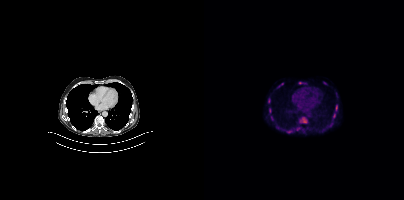
Coordinates are pixels of the whole 404×200 image, on the PET (right) panel. (showing 8 of 9 foci) PSMA-avid tumor lesion bounding boxes (x1, y1, x2, y2): x1=299 y1=117 x2=307 y2=123 / x1=298 y1=81 x2=306 y2=84 / x1=335 y1=105 x2=337 y2=111 / x1=333 y1=113 x2=335 y2=118 / x1=268 y1=98 x2=270 y2=103. Small PSMA-avid foci (2 to 4 PET voxels across) near (center x, center y): (289, 131) / (298, 129) / (278, 86).